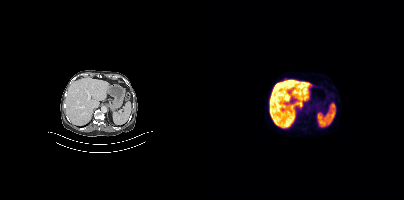
No PSMA-avid tumor lesions on this slice.